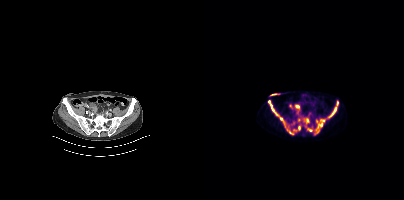
Coordinates are pixels of the whole 404×200 image, on the PET (right) panel. (showing 8 of 9 foci) PSMA-avid tumor lesion bounding boxes (x0,y0,x1,y1): [268,101,293,134], [328,101,338,117], [304,118,309,123], [318,123,322,127], [307,128,312,131], [320,119,324,121]. Small PSMA-avid foci (2 to 4 PET voxels across) near (center x, center y): (299, 127), (298, 119).